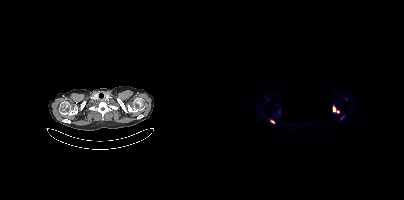
A rectangular privacy mask was applied before release. Left: CT. Right: PSMA PET, same axial level, [18F]PSMA-1007 tracer. PET matrix 200×200, 4.1 mm in-plane voxel size. Coordinates are pixels of the whole 404×200 image, on the PET (right) panel. PSMA-avid tumor lesion bounding box (x1, y1, x2, y2): x1=333 y1=107 x2=335 y2=111. Small PSMA-avid foci (2 to 4 PET voxels across) near (center x, center y): (338, 111); (272, 121).